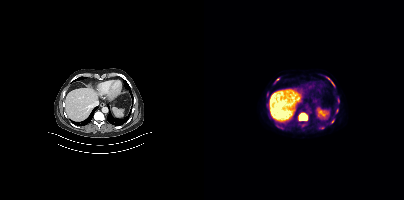
Technique: Two-panel axial: CT | PSMA PET, [18F]PSMA-1007 tracer. slice position z = -1118 mm.
Findings: Coordinates are pixels of the whole 404×200 image, on the PET (right) panel. (showing 7 of 10 foci) PSMA-avid tumor lesion bounding boxes (x0,y0,x1,y1): [299,113,307,120], [328,78,333,85]. Small PSMA-avid foci (2 to 4 PET voxels across) near (center x, center y): (337, 110), (277, 79), (267, 94), (322, 127), (332, 121).